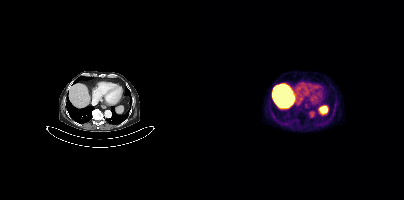
- Two-panel axial: CT | PSMA PET, [18F]PSMA-1007 tracer
Findings: No tumor lesions annotated on this slice.